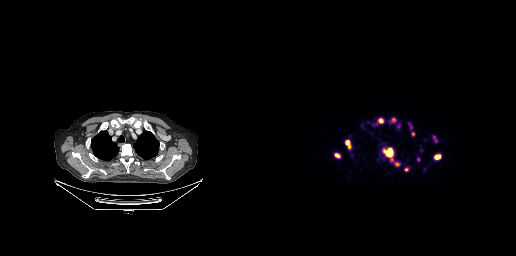
Technique: Left: CT. Right: PSMA PET, same axial level, 68Ga-PSMA tracer. acquired on GE Discovery 690. slice 215 of 263.
Findings: Coordinates are pixels of the whole 516×256 image, on the PET (right) panel. (showing 9 of 10 foci) PSMA-avid tumor lesion bounding boxes (x0,y0,x1,y1): [383,149,392,156], [435,155,440,158], [404,168,408,171]. Small PSMA-avid foci (2 to 4 PET voxels across) near (center x, center y): (347, 142), (418, 159), (413, 133), (337, 155), (399, 124), (396, 163).